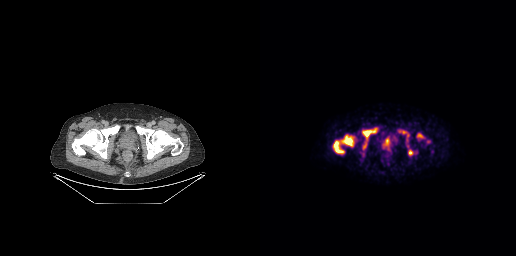
{"image_size":[516,256],"boxes_on":"pet_panel","coord_format":"x0,y0,x1,y1","lesion_bboxes":[[333,135,353,153],[362,128,377,140],[398,130,409,141],[417,133,423,138],[408,149,413,155],[363,143,366,148]],"small_foci_centers":[[428,141],[407,146]],"modality":"PSMA PET/CT","view":"axial","tracer":"18F-PSMA"}